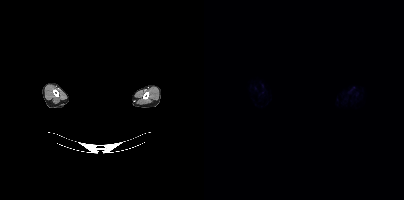
Findings: No PSMA-avid tumor lesions on this slice.
Technique: Two-panel axial: CT | PSMA PET, 18F tracer. slice position z = -738 mm. PET matrix 200×200, 4.1 mm in-plane voxel size.
Note: The face region was removed for patient privacy by blanking a rectangle over the head.